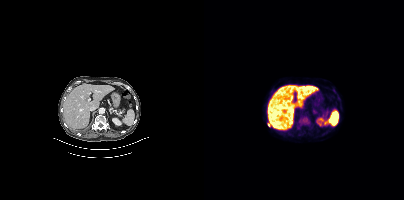
Coordinates are pixels of the whole 404×200 image, on the PET (right) panel. PSMA-avid tumor lesion bounding box (x0,y0,x1,y1): [301,118,309,124]. Small PSMA-avid focus (2 to 4 PET voxels across) near (center x, center y): (268, 124).